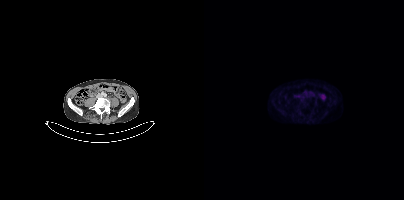
Two-panel axial: CT | PSMA PET, [18F]PSMA-1007 tracer. Slice position z = -346 mm. PET matrix 200×200, 4.1 mm in-plane voxel size. Negative for PSMA-avid disease on this slice.